Technique: Left: CT. Right: PSMA PET, same axial level, 18F tracer. acquired on Siemens Biograph mCT Flow 20. slice position z = -570 mm.
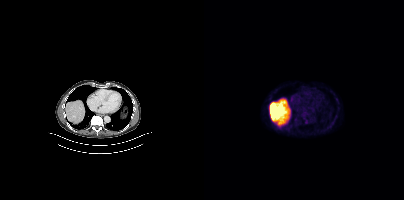
Findings: This slice has no annotated PSMA-avid lesion.